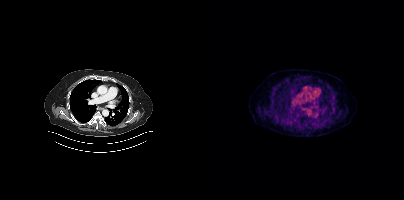
No tumor lesions annotated on this slice.